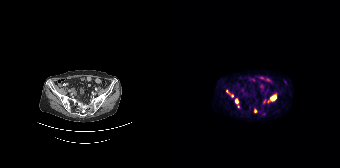
Coordinates are pixels of the whole 340×168 image, on the PET (right) panel. PSMA-avid tumor lesion bounding boxes:
| # | x0 | y0 | x1 | y1 |
|---|---|---|---|---|
| 1 | 267 | 95 | 276 | 103 |
| 2 | 235 | 99 | 237 | 103 |
Small PSMA-avid foci (2 to 4 PET voxels across) near (center x, center y): (255, 110); (232, 96); (238, 106); (226, 91); (263, 101).
Left: CT. Right: PSMA PET, same axial level, 68Ga-PSMA tracer. Acquired on Siemens Biograph 64-4R TruePoint.